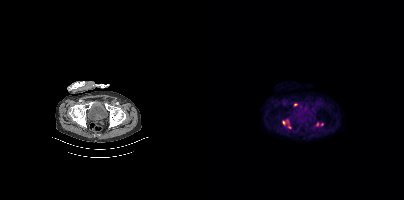
Coordinates are pixels of the whole 404×200 image, on the PET (right) panel. PSMA-avid tumor lesion bounding boxes (x0,y0,x1,y1): [315,122,323,126], [282,120,288,125]. Small PSMA-avid foci (2 to 4 PET voxels across) near (center x, center y): (295, 104), (289, 126).